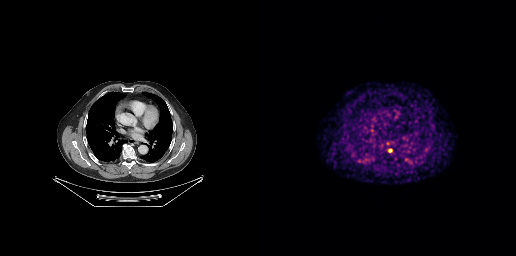
Findings: Coordinates are pixels of the whole 516×256 image, on the PET (right) panel. PSMA-avid tumor lesion bounding box (x0,y0,x1,y1): [388,149,392,152].
Technique: Two-panel axial: CT | PSMA PET, [68Ga]Ga-PSMA-11 tracer.